Two-panel axial: CT | PSMA PET, 18F-PSMA tracer. PET matrix 200×200, 4.1 mm in-plane voxel size. De-identified by setting a box covering the face to black before release.
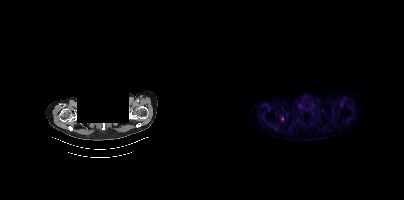
Coordinates are pixels of the whole 404×200 image, on the PET (right) panel. Small PSMA-avid focus (2 to 4 PET voxels across) near (center x, center y): (282, 118).